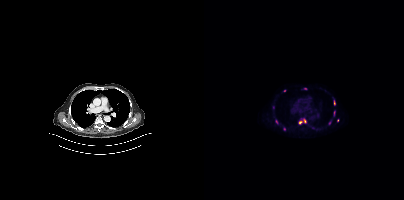
Left: CT. Right: PSMA PET, same axial level, [18F]PSMA-1007 tracer. Slice position z = -448 mm. Coordinates are pixels of the whole 404×200 image, on the PET (right) panel. (showing 4 of 7 foci) Small PSMA-avid foci (2 to 4 PET voxels across) near (center x, center y): (284, 129) / (334, 102) / (300, 122) / (276, 121).